- Paired axial CT (left) and PSMA PET (right), [18F]PSMA-1007 tracer
- acquired on Siemens Biograph mCT Flow 20
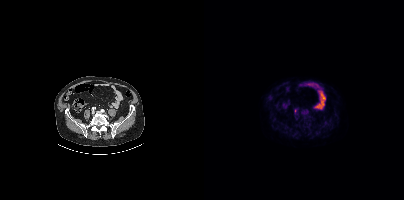
Findings: Only PSMA-avid lesion pieces thinner than 2 PET voxels on this slice (not listed).